Paired axial CT (left) and PSMA PET (right), [18F]PSMA-1007 tracer. Acquired on Siemens Biograph mCT Flow 20. PET matrix 200×200, 4.1 mm in-plane voxel size.
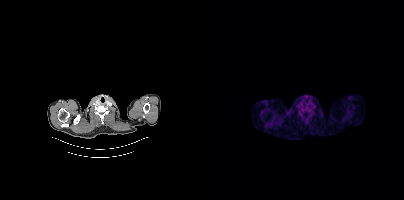
No PSMA-avid tumor lesions on this slice.